modality: PSMA PET/CT | tracer: [18F]PSMA-1007 | view: axial | redaction: rectangular block over head set to black
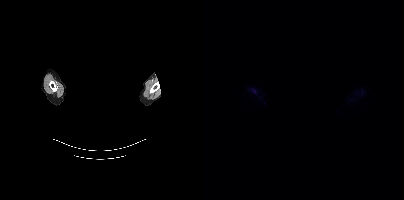
No tumor lesions annotated on this slice.